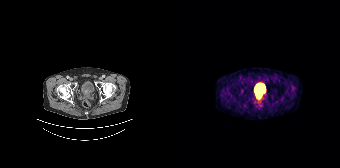
This slice has no annotated PSMA-avid lesion.
modality: PSMA PET/CT | tracer: 68Ga-PSMA | view: axial